Privacy masking over the head, with the pixels inside a rectangle set to black. Paired axial CT (left) and PSMA PET (right), 68Ga tracer. Slice 261 of 263.
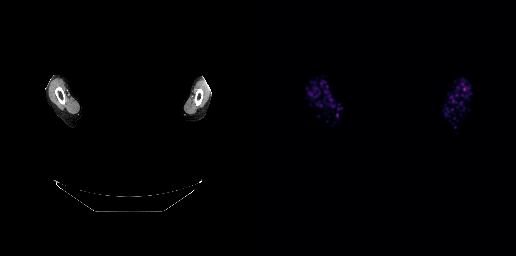
Negative for PSMA-avid disease on this slice.